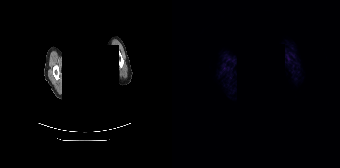
A rectangle over the head was blacked out to remove identifiable facial features. Left: CT. Right: PSMA PET, same axial level, 68Ga-PSMA tracer. PET matrix 168×168, 4.1 mm in-plane voxel size. No PSMA-avid tumor lesions on this slice.